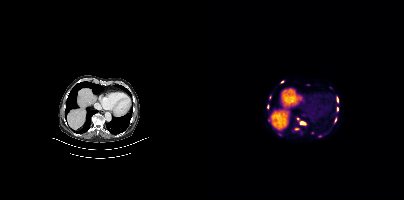
modality: PSMA PET/CT | tracer: [68Ga]Ga-PSMA-11 | view: axial | PET matrix: 200×200
Coordinates are pixels of the whole 404×200 image, on the PET (right) panel. (showing 9 of 12 foci) PSMA-avid tumor lesion bounding boxes (x0,y0,x1,y1): [300,122,305,125]; [295,128,299,130]; [268,118,270,122]; [337,97,338,101]; [337,107,338,111]; [335,118,336,122]. Small PSMA-avid foci (2 to 4 PET voxels across) near (center x, center y): (308, 84); (297, 118); (282, 81).